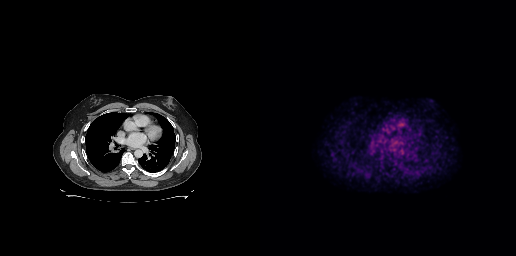
{"modality":"PSMA PET/CT","view":"axial","tracer":"[18F]PSMA-1007","image_size":[516,256],"boxes_on":"pet_panel","coord_format":"x0,y0,x1,y1","psma_avid_lesions":false}